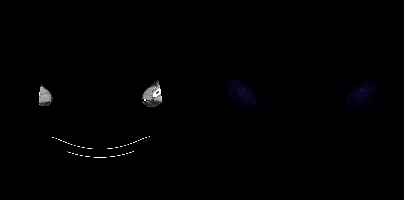
Findings: No PSMA-avid tumor lesions on this slice.
Technique: Left: CT. Right: PSMA PET, same axial level, [18F]PSMA-1007 tracer. slice position z = -836 mm.
Note: A rectangle over the head was blacked out to remove identifiable facial features.